Paired axial CT (left) and PSMA PET (right), 18F tracer. Slice 81 of 299. PET matrix 256×256, 2.7 mm in-plane voxel size.
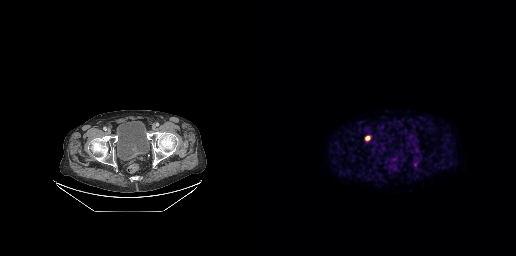
Coordinates are pixels of the whole 516×256 image, on the PET (right) panel. (showing 1 of 2 foci) PSMA-avid tumor lesion bounding box (x0, y0)-(x1, y1): (366, 136)-(369, 140).